- Two-panel axial: CT | PSMA PET, [18F]PSMA-1007 tracer
- acquired on Siemens Biograph mCT Flow 20
- de-identified by setting a box covering the face to black before release
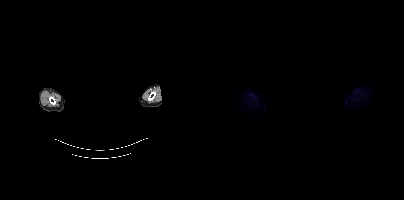
Findings: No PSMA-avid tumor lesions on this slice.